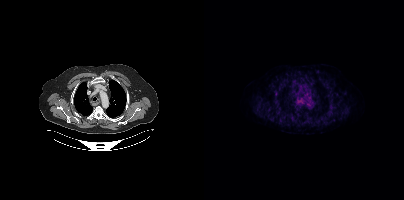
- Left: CT. Right: PSMA PET, same axial level, [18F]PSMA-1007 tracer
- acquired on Siemens Biograph mCT Flow 20
- slice position z = -205 mm
Findings: No tumor lesions annotated on this slice.